Two-panel axial: CT | PSMA PET, [68Ga]Ga-PSMA-11 tracer. PET matrix 168×168, 4.1 mm in-plane voxel size. Privacy masking, with the pixels inside a rectangle set to black.
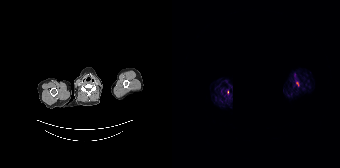
Coordinates are pixels of the whole 340×168 image, on the PET (right) panel. Small PSMA-avid focus (2 to 4 PET voxels across) near (center x, center y): (297, 83).